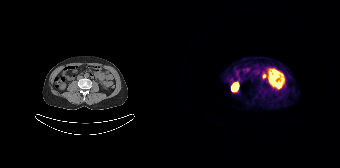
This slice has no annotated PSMA-avid lesion. Paired axial CT (left) and PSMA PET (right), 68Ga tracer. Slice 83 of 195.